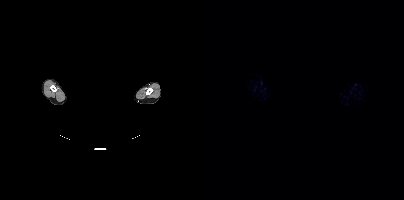
Technique: Left: CT. Right: PSMA PET, same axial level, [18F]PSMA-1007 tracer. PET matrix 200×200, 4.1 mm in-plane voxel size.
Note: Privacy masking over the head, with the pixels inside a rectangle set to black.
Findings: Negative for PSMA-avid disease on this slice.